- Two-panel axial: CT | PSMA PET, 18F-PSMA tracer
- PET matrix 200×200, 4.1 mm in-plane voxel size
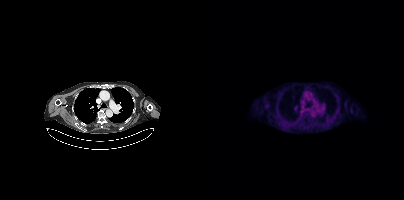
Findings: Negative for PSMA-avid disease on this slice.